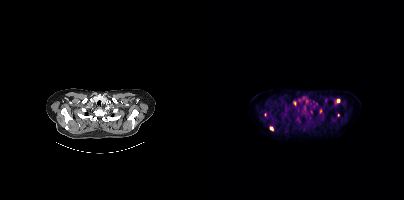
Coordinates are pixels of the whole 404×200 image, on the PET (right) panel. (showing 4 of 6 foci) Small PSMA-avid foci (2 to 4 PET voxels across) near (center x, center y): (271, 128) | (338, 100) | (320, 110) | (294, 103).
modality: PSMA PET/CT | tracer: [18F]PSMA-1007 | view: axial